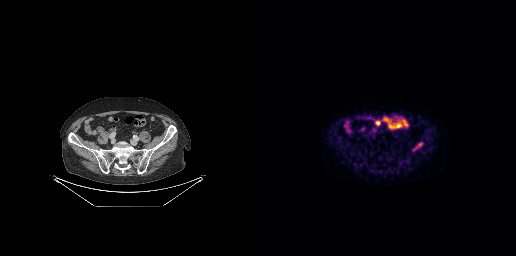
modality: PSMA PET/CT | tracer: [18F]PSMA-1007 | view: axial
Coordinates are pixels of the whole 516×256 image, on the PET (right) panel. PSMA-avid tumor lesion bounding box (x0, y0)-(x1, y1): (413, 142)-(422, 150).